modality: PSMA PET/CT | tracer: 18F | view: axial
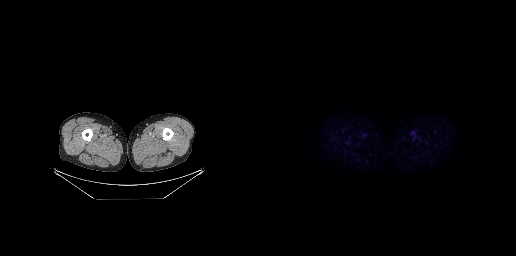
No tumor lesions annotated on this slice.